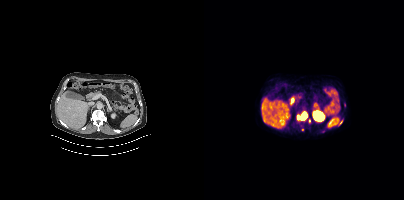
- Paired axial CT (left) and PSMA PET (right), 18F tracer
- acquired on Siemens Biograph mCT Flow 20
- slice 224 of 444
Findings: Coordinates are pixels of the whole 404×200 image, on the PET (right) panel. PSMA-avid tumor lesion bounding box (x0, y0)-(x1, y1): (301, 112)-(307, 119). Small PSMA-avid focus (2 to 4 PET voxels across) near (center x, center y): (297, 116).